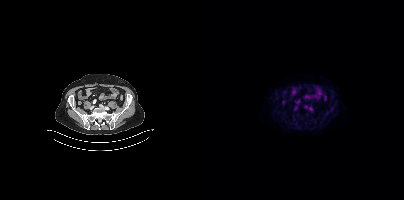
Coordinates are pixels of the whole 404×200 image, on the PET (right) panel. Small PSMA-avid focus (2 to 4 PET voxels across) near (center x, center y): (302, 118).